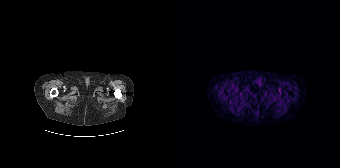
No tumor lesions annotated on this slice.